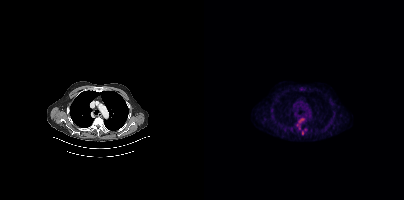
{"modality":"PSMA PET/CT","view":"axial","tracer":"18F","image_size":[404,200],"boxes_on":"pet_panel","coord_format":"x0,y0,x1,y1","partial":true,"lesion_bboxes":[[299,118,304,122]]}